Paired axial CT (left) and PSMA PET (right), [18F]PSMA-1007 tracer. Slice position z = -780 mm. PET matrix 200×200, 4.1 mm in-plane voxel size.
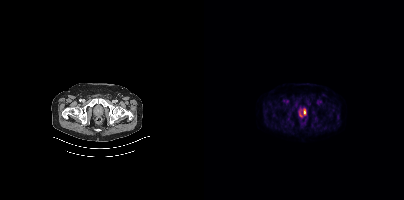
Negative for PSMA-avid disease on this slice.